Paired axial CT (left) and PSMA PET (right), [18F]PSMA-1007 tracer. Slice 56 of 299. PET matrix 256×256, 2.7 mm in-plane voxel size.
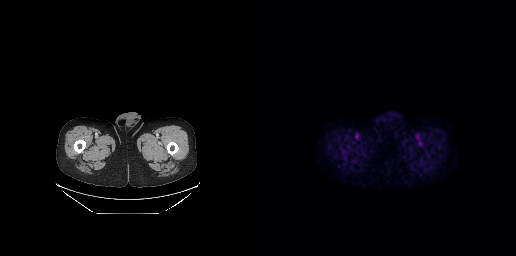
No PSMA-avid tumor lesions on this slice.